modality: PSMA PET/CT | tracer: 18F | view: axial | PET matrix: 200×200
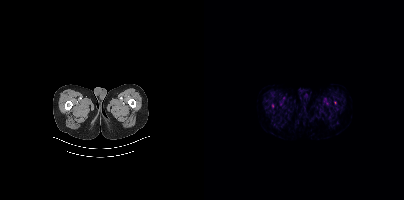
No PSMA-avid tumor lesions on this slice.